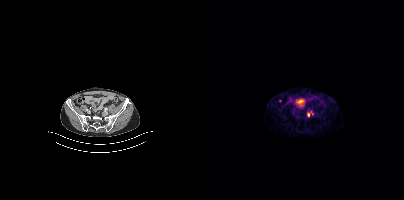
modality: PSMA PET/CT | tracer: 68Ga | view: axial | PET matrix: 200×200
Coordinates are pixels of the whole 404×200 image, on the PET (right) panel. Small PSMA-avid focus (2 to 4 PET voxels across) near (center x, center y): (308, 114).